Left: CT. Right: PSMA PET, same axial level, 18F-PSMA tracer. Slice 104 of 435.
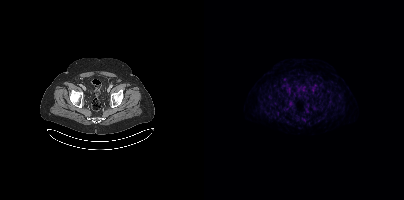
Coordinates are pixels of the whole 404×200 image, on the PET (right) panel. PSMA-avid tumor lesion bounding boxes:
| # | x0 | y0 | x1 | y1 |
|---|---|---|---|---|
| 1 | 289 | 101 | 293 | 105 |